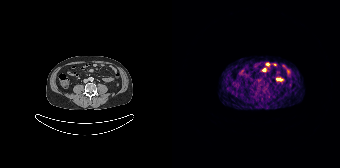
{"modality":"PSMA PET/CT","view":"axial","tracer":"68Ga","image_size":[340,168],"boxes_on":"pet_panel","coord_format":"x0,y0,x1,y1","psma_avid_lesions":false}